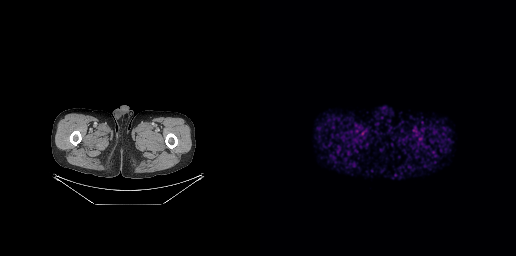
This slice has no annotated PSMA-avid lesion.